- Two-panel axial: CT | PSMA PET, 68Ga tracer
- slice 173 of 411
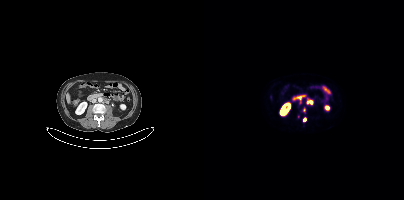
Findings: Coordinates are pixels of the whole 404×200 image, on the PET (right) panel. (showing 3 of 5 foci) PSMA-avid tumor lesion bounding boxes (x1, y1, x2, y2): x1=307 y1=101 x2=312 y2=104 / x1=299 y1=99 x2=301 y2=103. Small PSMA-avid focus (2 to 4 PET voxels across) near (center x, center y): (304, 119).